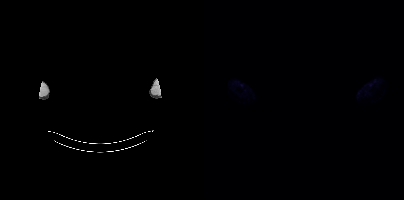
{"modality":"PSMA PET/CT","view":"axial","tracer":"18F-PSMA","image_size":[404,200],"boxes_on":"pet_panel","coord_format":"x0,y0,x1,y1","psma_avid_lesions":false,"deidentification":"facial region redacted"}